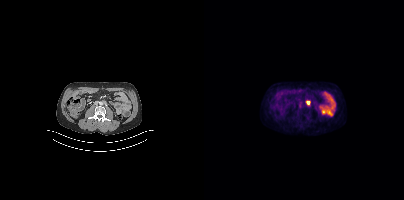
Findings: Coordinates are pixels of the whole 404×200 image, on the PET (right) panel. PSMA-avid tumor lesion bounding box (x1, y1, x2, y2): x1=306 y1=100 x2=310 y2=104. Small PSMA-avid focus (2 to 4 PET voxels across) near (center x, center y): (300, 106).
- Left: CT. Right: PSMA PET, same axial level, 18F tracer